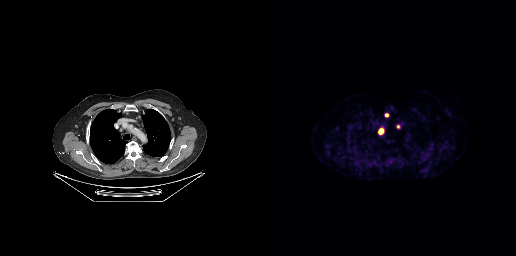
modality: PSMA PET/CT | tracer: 18F-PSMA | view: axial | PET matrix: 256×256
Coordinates are pixels of the whole 516×256 image, on the PET (right) panel. (showing 2 of 3 foci) PSMA-avid tumor lesion bounding boxes (x0,y0,x1,y1): [378,128,383,134], [384,113,389,117].